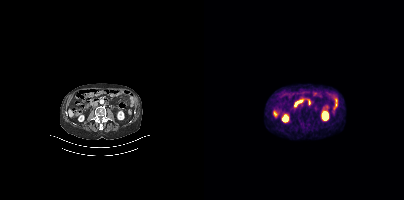
No PSMA-avid tumor lesions on this slice. Left: CT. Right: PSMA PET, same axial level, 68Ga-PSMA tracer. Slice position z = -840 mm.